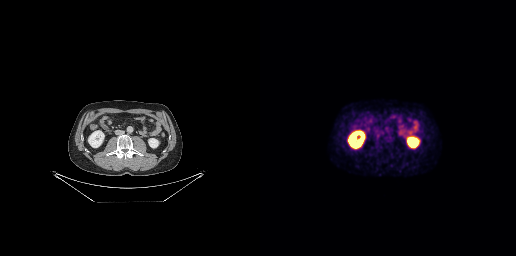
modality: PSMA PET/CT | tracer: [18F]PSMA-1007 | view: axial | PET matrix: 256×256
Coordinates are pixels of the whole 516×256 image, on the PET (right) panel. PSMA-avid tumor lesion bounding box (x1, y1, x2, y2): x1=376 y1=133 x2=380 y2=137.